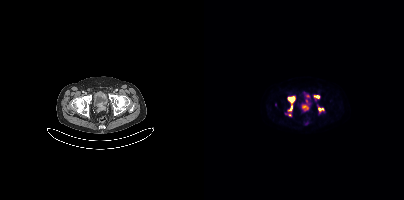
{"modality":"PSMA PET/CT","view":"axial","tracer":"[18F]PSMA-1007","image_size":[404,200],"boxes_on":"pet_panel","coord_format":"x0,y0,x1,y1","partial":true,"lesion_bboxes":[[302,104,308,110],[288,96,294,102],[306,94,309,98],[314,96,319,100],[289,104,292,110],[318,108,322,110]],"small_foci_centers":[[275,104],[306,100]]}